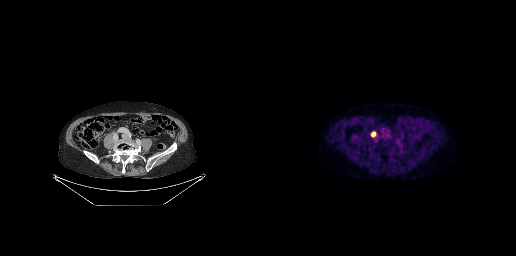
Coordinates are pixels of the whole 516×256 image, on the PET (right) panel. PSMA-avid tumor lesion bounding box (x0, y0)-(x1, y1): (371, 132)-(375, 136).